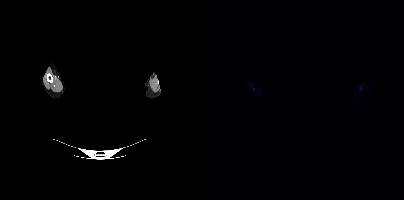
Technique: Left: CT. Right: PSMA PET, same axial level, [18F]PSMA-1007 tracer.
Note: Face de-identified by blanking a block of the head.
Findings: No tumor lesions annotated on this slice.